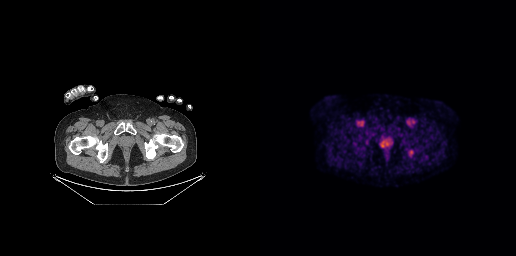
{"modality":"PSMA PET/CT","view":"axial","tracer":"18F","image_size":[516,256],"boxes_on":"pet_panel","coord_format":"x0,y0,x1,y1","lesion_bboxes":[[408,149,413,157]]}